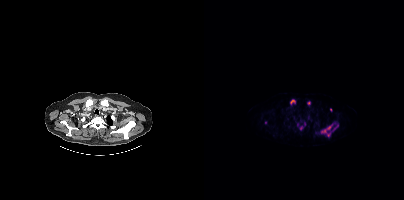
Coordinates are pixels of the whole 404×200 image, on the PET (right) panel. PSMA-avid tumor lesion bounding boxes (partial; 1 more focus not listed):
| # | x0 | y0 | x1 | y1 |
|---|---|---|---|---|
| 1 | 321 | 123 | 338 | 136 |
| 2 | 290 | 99 | 295 | 104 |
Small PSMA-avid foci (2 to 4 PET voxels across) near (center x, center y): (308, 102); (301, 127); (330, 109); (265, 122); (304, 123).
Left: CT. Right: PSMA PET, same axial level, [18F]PSMA-1007 tracer. Acquired on Siemens Biograph mCT Flow 20. PET matrix 200×200, 4.1 mm in-plane voxel size.